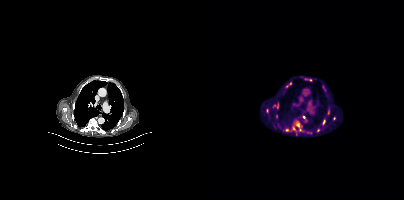
Coordinates are pixels of the whole 404×200 image, on the PET (right) panel. (showing 11 of 12 foci) PSMA-avid tumor lesion bounding boxes (x0, y0)-(x1, y1): (284, 81)-(292, 89) | (294, 121)-(299, 127) | (272, 102)-(279, 109) | (266, 108)-(268, 113) | (323, 119)-(325, 123). Small PSMA-avid foci (2 to 4 PET voxels across) near (center x, center y): (276, 116) | (334, 118) | (303, 117) | (283, 92) | (293, 128) | (287, 129).
modality: PSMA PET/CT | tracer: 18F | view: axial | PET matrix: 200×200